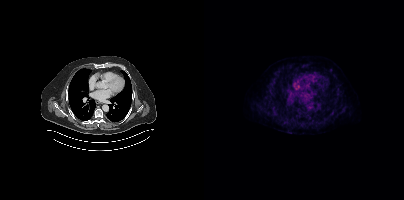
Negative for PSMA-avid disease on this slice. Left: CT. Right: PSMA PET, same axial level, 18F-PSMA tracer. Acquired on Siemens Biograph mCT Flow 20.